Technique: Left: CT. Right: PSMA PET, same axial level, 18F-PSMA tracer. PET matrix 168×168, 4.1 mm in-plane voxel size.
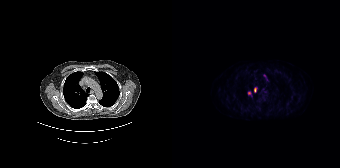
Findings: Coordinates are pixels of the whole 340×168 image, on the PET (right) panel. PSMA-avid tumor lesion bounding box (x1, y1, x2, y2): x1=254 y1=87 x2=257 y2=92. Small PSMA-avid foci (2 to 4 PET voxels across) near (center x, center y): (249, 93) | (264, 75).